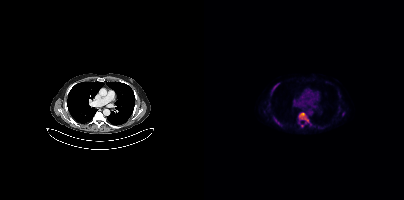
Coordinates are pixels of the whole 404×200 image, on the PET (right) panel. (showing 5 of 7 foci) PSMA-avid tumor lesion bounding boxes (x0,y0,x1,y1): [299,113,308,121] [274,117,282,126] [273,84,278,89]. Small PSMA-avid foci (2 to 4 PET voxels across) near (center x, center y): (343, 114) (302, 126).